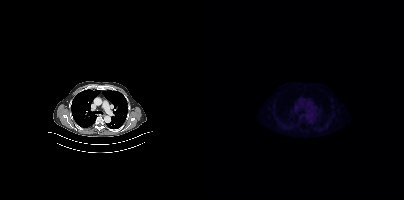
Two-panel axial: CT | PSMA PET, 18F-PSMA tracer. Acquired on Siemens Biograph mCT Flow 20. Slice position z = -1126 mm. This slice has no annotated PSMA-avid lesion.